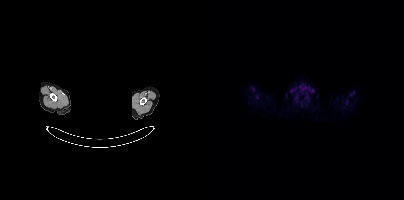
Facial anatomy redacted by setting a rectangular region of the head to black. Paired axial CT (left) and PSMA PET (right), 18F tracer. Acquired on Siemens Biograph mCT Flow 20. PET matrix 200×200, 4.1 mm in-plane voxel size. Negative for PSMA-avid disease on this slice.